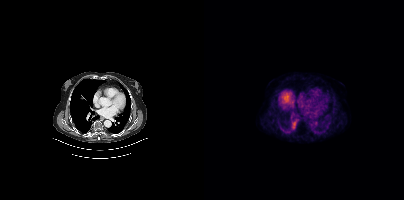
{"modality":"PSMA PET/CT","view":"axial","tracer":"18F-PSMA","image_size":[404,200],"boxes_on":"pet_panel","coord_format":"x0,y0,x1,y1","psma_avid_lesions":false}